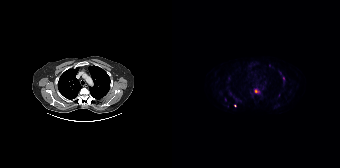
{"modality":"PSMA PET/CT","view":"axial","tracer":"18F-PSMA","image_size":[340,168],"boxes_on":"pet_panel","coord_format":"x0,y0,x1,y1","lesion_bboxes":[[254,89,258,92]],"small_foci_centers":[[235,105]]}